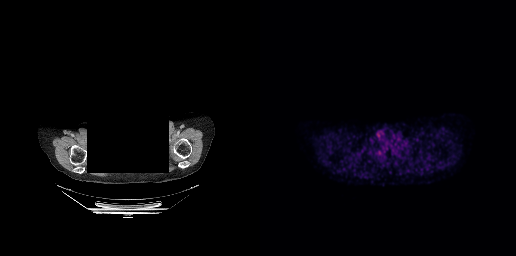
Coordinates are pixels of the whole 516×256 image, on the PET (right) panel. PSMA-avid tumor lesion bounding box (x1, y1, x2, y2): x1=377 y1=150 x2=382 y2=155.
modality: PSMA PET/CT | tracer: [18F]PSMA-1007 | view: axial | de-identification: head region blacked out before release